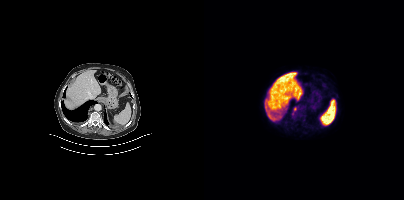
Findings: Coordinates are pixels of the whole 404×200 image, on the PET (right) panel. Small PSMA-avid focus (2 to 4 PET voxels across) near (center x, center y): (294, 108).
Technique: Left: CT. Right: PSMA PET, same axial level, [18F]PSMA-1007 tracer. PET matrix 200×200, 4.1 mm in-plane voxel size.